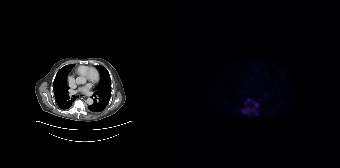
Paired axial CT (left) and PSMA PET (right), 18F-PSMA tracer. Acquired on Siemens Biograph 64-4R TruePoint.
Coordinates are pixels of the whole 340×168 image, on the PET (right) panel. PSMA-avid tumor lesion bounding boxes (partial; 3 more foci not listed):
| # | x0 | y0 | x1 | y1 |
|---|---|---|---|---|
| 1 | 242 | 111 | 246 | 112 |
Small PSMA-avid foci (2 to 4 PET voxels across) near (center x, center y): (256, 104); (248, 109); (248, 99).